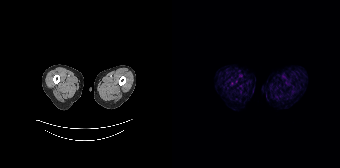
{"modality":"PSMA PET/CT","view":"axial","tracer":"[68Ga]Ga-PSMA-11","image_size":[340,168],"boxes_on":"pet_panel","coord_format":"x0,y0,x1,y1","psma_avid_lesions":false}